deidentification: face masked with black rectangle | modality: PSMA PET/CT | tracer: [18F]PSMA-1007 | view: axial
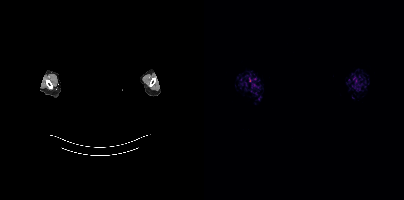
This slice has no annotated PSMA-avid lesion.